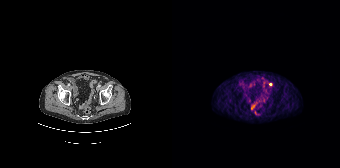
Findings: Coordinates are pixels of the whole 340×168 image, on the PET (right) panel. Small PSMA-avid focus (2 to 4 PET voxels across) near (center x, center y): (270, 84).
Technique: Two-panel axial: CT | PSMA PET, 68Ga-PSMA tracer. acquired on Siemens Biograph 64-4R TruePoint. slice position z = -1498 mm. PET matrix 168×168, 4.1 mm in-plane voxel size.